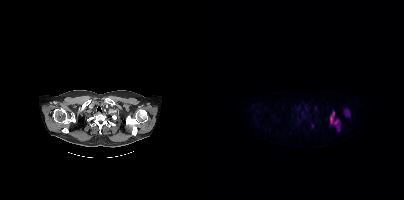
- Two-panel axial: CT | PSMA PET, 18F tracer
Findings: Coordinates are pixels of the whole 404×200 image, on the PET (right) panel. PSMA-avid tumor lesion bounding boxes (x0, y0)-(x1, y1): (330, 116)-(338, 123) | (346, 110)-(350, 115) | (336, 125)-(340, 130). Small PSMA-avid foci (2 to 4 PET voxels across) near (center x, center y): (333, 113) | (312, 125).